modality: PSMA PET/CT | tracer: [18F]PSMA-1007 | view: axial
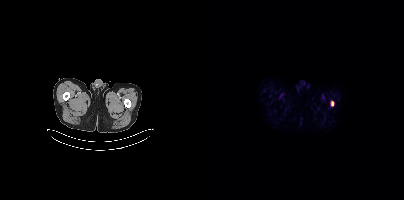
Coordinates are pixels of the whole 404×200 image, on the PET (right) panel. PSMA-avid tumor lesion bounding box (x0, y0)-(x1, y1): (331, 101)-(334, 106).